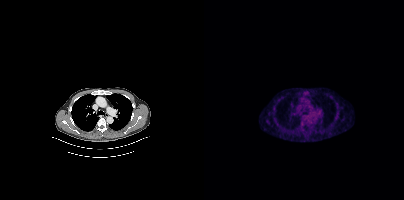
Findings: Negative for PSMA-avid disease on this slice.
Technique: Left: CT. Right: PSMA PET, same axial level, 18F tracer. slice position z = -28 mm. PET matrix 200×200, 4.1 mm in-plane voxel size.